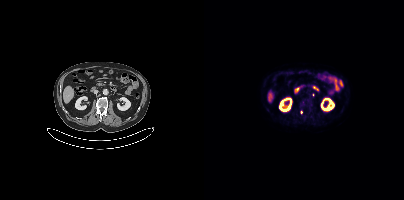
Technique: Two-panel axial: CT | PSMA PET, 18F tracer. acquired on Siemens Biograph mCT Flow 20. slice 182 of 419.
Findings: Coordinates are pixels of the whole 404×200 image, on the PET (right) panel. Small PSMA-avid focus (2 to 4 PET voxels across) near (center x, center y): (301, 112).